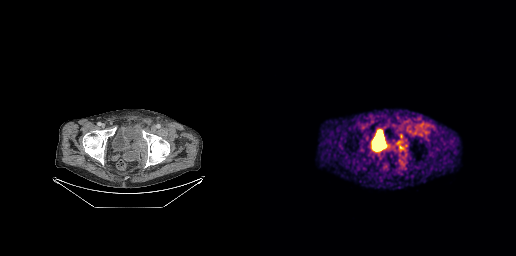
Coordinates are pixels of the whole 516×256 image, on the PET (right) panel. (showing 4 of 5 foci) PSMA-avid tumor lesion bounding boxes (x0, y0)-(x1, y1): (397, 140)-(403, 145) / (419, 126)-(424, 132) / (399, 147)-(401, 151). Small PSMA-avid focus (2 to 4 PET voxels across) near (center x, center y): (401, 137).
modality: PSMA PET/CT | tracer: 68Ga-PSMA | view: axial